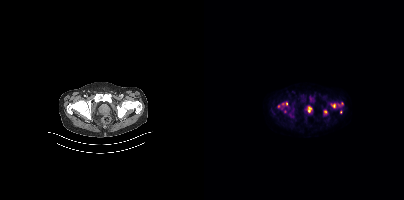
{"modality":"PSMA PET/CT","view":"axial","tracer":"[18F]PSMA-1007","image_size":[404,200],"boxes_on":"pet_panel","coord_format":"x0,y0,x1,y1","lesion_bboxes":[[278,102,287,109],[308,106,311,112],[331,103,335,108]],"small_foci_centers":[[325,111],[285,111],[342,103],[340,112],[338,104]]}